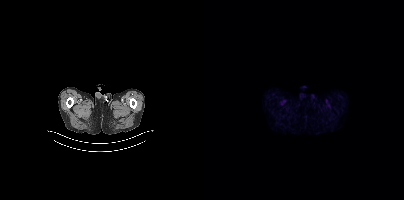
Two-panel axial: CT | PSMA PET, 18F tracer. Acquired on Siemens Biograph mCT Flow 20. Slice 30 of 389. No tumor lesions annotated on this slice.